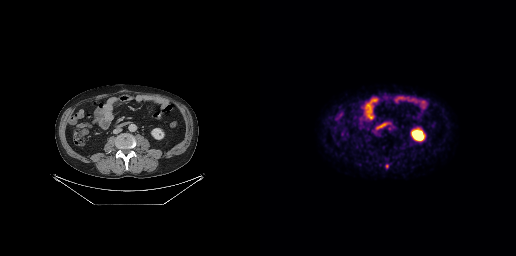
modality: PSMA PET/CT | tracer: [18F]PSMA-1007 | view: axial
Coordinates are pixels of the whole 516×256 image, on the PET (right) panel. Small PSMA-avid focus (2 to 4 PET voxels across) near (center x, center y): (386, 166).